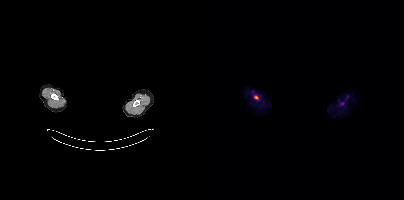
The face region was removed for patient privacy by blanking a rectangle over the head.
Coordinates are pixels of the whole 404×200 image, on the PET (right) panel. Small PSMA-avid focus (2 to 4 PET voxels across) near (center x, center y): (255, 97).